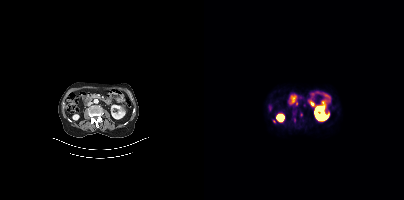
{"modality":"PSMA PET/CT","view":"axial","tracer":"[68Ga]Ga-PSMA-11","image_size":[404,200],"boxes_on":"pet_panel","coord_format":"x0,y0,x1,y1","partial":true,"lesion_bboxes":[],"small_foci_centers":[[274,121],[304,104]]}